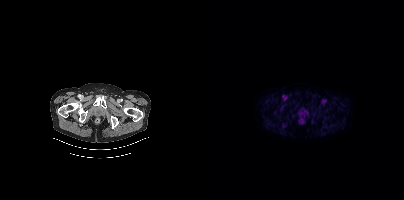
- Left: CT. Right: PSMA PET, same axial level, 18F tracer
- acquired on Siemens Biograph mCT Flow 20
- slice 59 of 452
Findings: Negative for PSMA-avid disease on this slice.